Paired axial CT (left) and PSMA PET (right), 18F tracer. Acquired on Siemens Biograph mCT Flow 20. Slice 63 of 354. PET matrix 200×200, 4.1 mm in-plane voxel size.
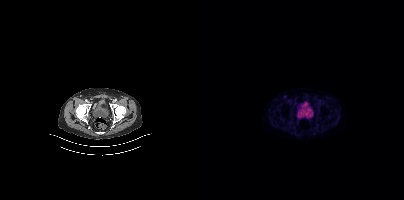
This slice has no annotated PSMA-avid lesion.